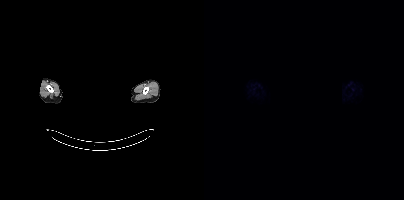
A rectangular block over the head has been blanked out for de-identification. Paired axial CT (left) and PSMA PET (right), 18F tracer. No tumor lesions annotated on this slice.